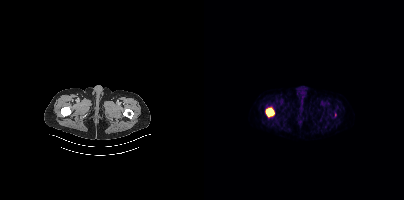
Coordinates are pixels of the whole 404×200 image, on the PET (right) panel. PSMA-avid tumor lesion bounding box (x0, y0)-(x1, y1): (266, 108)-(274, 116).
modality: PSMA PET/CT | tracer: 18F-PSMA | view: axial | PET matrix: 200×200